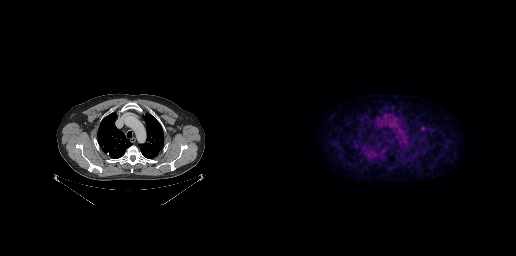
Technique: Paired axial CT (left) and PSMA PET (right), 18F tracer. acquired on GE Discovery 690. PET matrix 256×256, 2.7 mm in-plane voxel size.
Findings: Negative for PSMA-avid disease on this slice.